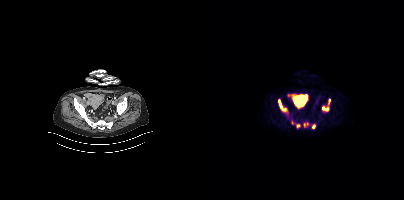
Paired axial CT (left) and PSMA PET (right), [18F]PSMA-1007 tracer. Acquired on Siemens Biograph mCT Flow 20. PET matrix 200×200, 4.1 mm in-plane voxel size. Coordinates are pixels of the whole 404×200 image, on the PET (right) panel. (showing 6 of 7 foci) PSMA-avid tumor lesion bounding boxes (x0,y0,x1,y1): [278,100,287,111], [322,106,328,111], [312,124,315,128]. Small PSMA-avid foci (2 to 4 PET voxels across) near (center x, center y): (329, 100), (298, 126), (304, 124).